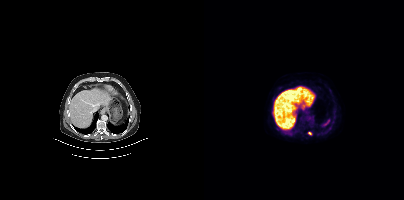
Paired axial CT (left) and PSMA PET (right), 18F tracer. Coordinates are pixels of the whole 404×200 image, on the PET (right) panel. Small PSMA-avid foci (2 to 4 PET voxels across) near (center x, center y): (273, 115), (309, 132).